Two-panel axial: CT | PSMA PET, 18F tracer. Slice 174 of 373. PET matrix 200×200, 4.1 mm in-plane voxel size.
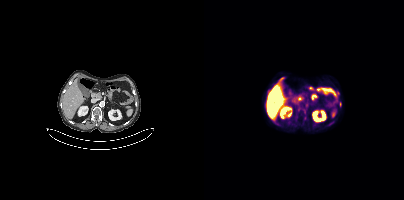
Coordinates are pixels of the whole 404×200 image, on the PET (right) panel. PSMA-avid tumor lesion bounding boxes:
| # | x0 | y0 | x1 | y1 |
|---|---|---|---|---|
| 1 | 340 | 102 | 341 | 106 |